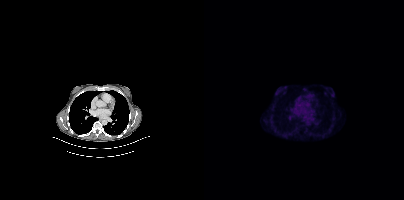
No tumor lesions annotated on this slice.